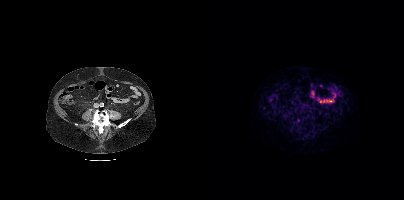
Left: CT. Right: PSMA PET, same axial level, 68Ga-PSMA tracer. Acquired on Siemens Biograph mCT Flow 20. This slice has no annotated PSMA-avid lesion.